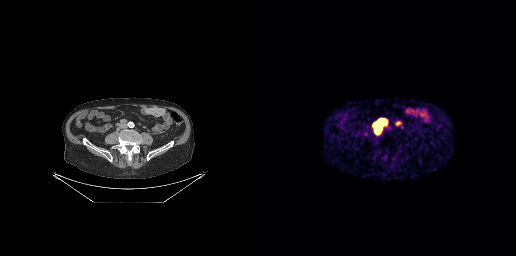
Paired axial CT (left) and PSMA PET (right), 68Ga tracer.
Coordinates are pixels of the whole 516×256 image, on the PET (right) panel. PSMA-avid tumor lesion bounding boxes:
| # | x0 | y0 | x1 | y1 |
|---|---|---|---|---|
| 1 | 374 | 119 | 385 | 133 |
| 2 | 396 | 121 | 401 | 125 |